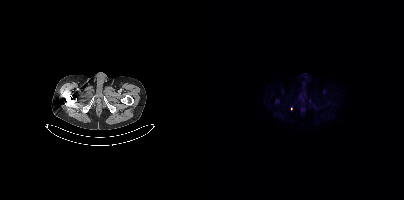
Findings: Coordinates are pixels of the whole 404×200 image, on the PET (right) panel. (showing 1 of 2 foci) Small PSMA-avid focus (2 to 4 PET voxels across) near (center x, center y): (291, 109).
Technique: Left: CT. Right: PSMA PET, same axial level, 18F tracer.